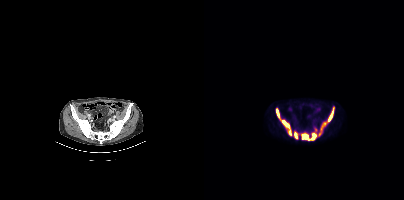
Coordinates are pixels of the whole 404×200 image, on the PET (right) panel. PSMA-avid tumor lesion bounding boxes (x0,y0,x1,y1): [276,109,291,135]; [322,108,333,127]; [303,134,309,139]; [294,132,297,138]; [318,130,322,135]; [311,134,315,139].